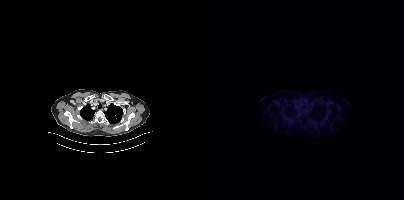
Negative for PSMA-avid disease on this slice. Two-panel axial: CT | PSMA PET, 18F-PSMA tracer. Acquired on Siemens Biograph mCT Flow 20. PET matrix 200×200, 4.1 mm in-plane voxel size.